Left: CT. Right: PSMA PET, same axial level, 18F-PSMA tracer.
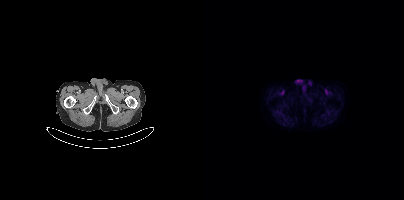
No tumor lesions annotated on this slice.